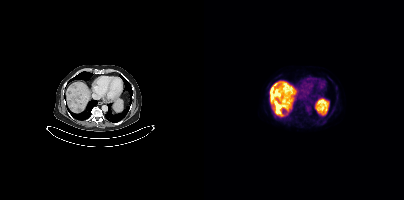
Paired axial CT (left) and PSMA PET (right), 18F-PSMA tracer. Slice 265 of 431.
Coordinates are pixels of the whole 404×200 image, on the PET (right) panel. PSMA-avid tumor lesion bounding boxes:
| # | x0 | y0 | x1 | y1 |
|---|---|---|---|---|
| 1 | 270 | 89 | 278 | 96 |